- Left: CT. Right: PSMA PET, same axial level, [18F]PSMA-1007 tracer
- slice position z = -1457 mm
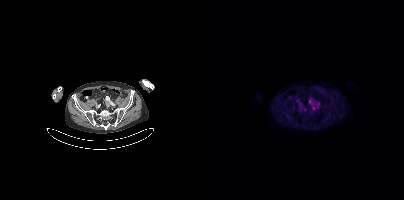
Findings: Coordinates are pixels of the whole 404×200 image, on the PET (right) panel. PSMA-avid tumor lesion bounding box (x0, y0)-(x1, y1): (317, 101)-(319, 105). Small PSMA-avid foci (2 to 4 PET voxels across) near (center x, center y): (310, 100) | (314, 108) | (318, 108) | (304, 109).